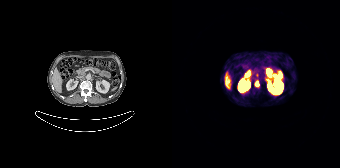
- Left: CT. Right: PSMA PET, same axial level, [68Ga]Ga-PSMA-11 tracer
- slice position z = -1108 mm
- PET matrix 168×168, 4.1 mm in-plane voxel size
Findings: Coordinates are pixels of the whole 340×168 image, on the PET (right) panel. Small PSMA-avid focus (2 to 4 PET voxels across) near (center x, center y): (256, 83).